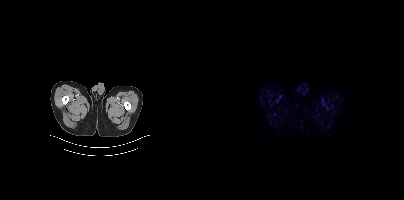
Negative for PSMA-avid disease on this slice.
modality: PSMA PET/CT | tracer: [18F]PSMA-1007 | view: axial